- Left: CT. Right: PSMA PET, same axial level, [18F]PSMA-1007 tracer
- acquired on Siemens Biograph mCT Flow 20
- PET matrix 200×200, 4.1 mm in-plane voxel size
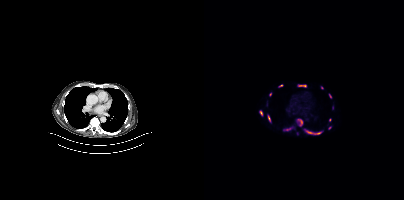
Findings: Coordinates are pixels of the whole 404×200 image, on the PET (right) panel. (showing 11 of 13 foci) PSMA-avid tumor lesion bounding boxes (x0, y0)-(x1, y1): (304, 129)-(322, 134); (298, 85)-(306, 87); (299, 120)-(302, 126); (259, 110)-(262, 114); (286, 128)-(291, 130); (268, 116)-(270, 121). Small PSMA-avid foci (2 to 4 PET voxels across) near (center x, center y): (280, 85); (330, 95); (270, 94); (330, 120); (329, 128).